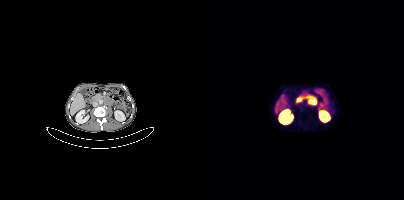
Left: CT. Right: PSMA PET, same axial level, 68Ga-PSMA tracer. Acquired on Siemens Biograph mCT Flow 20. Coordinates are pixels of the whole 404×200 image, on the PET (right) panel. PSMA-avid tumor lesion bounding box (x1, y1, x2, y2): x1=304 y1=94 x2=317 y2=105.